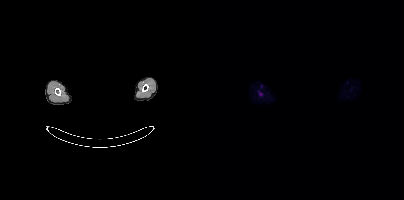
A rectangular block over the head has been blanked out for de-identification. Left: CT. Right: PSMA PET, same axial level, 18F tracer. Coordinates are pixels of the whole 404×200 image, on the PET (right) panel. Small PSMA-avid focus (2 to 4 PET voxels across) near (center x, center y): (260, 93).